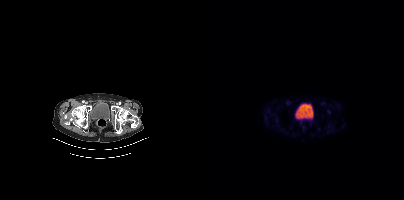
This slice has no annotated PSMA-avid lesion.